- Left: CT. Right: PSMA PET, same axial level, 18F-PSMA tracer
- slice 148 of 427
- PET matrix 200×200, 4.1 mm in-plane voxel size
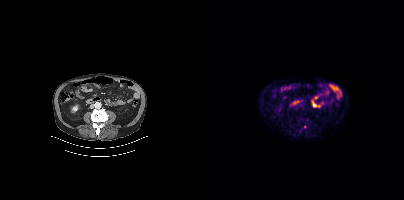
Findings: Only PSMA-avid lesion pieces thinner than 2 PET voxels on this slice (not listed).